- Two-panel axial: CT | PSMA PET, 18F tracer
- acquired on Siemens Biograph mCT Flow 20
- slice 48 of 421
- PET matrix 200×200, 4.1 mm in-plane voxel size
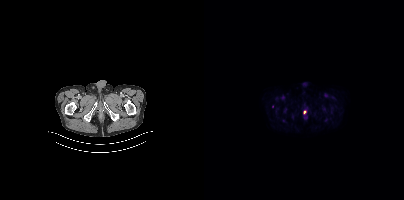
Findings: Coordinates are pixels of the whole 404×200 image, on the PET (right) panel. Small PSMA-avid focus (2 to 4 PET voxels across) near (center x, center y): (304, 112).